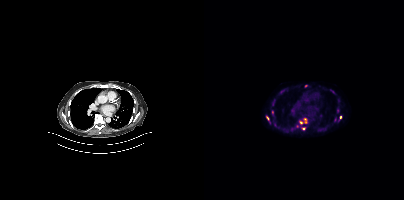
Left: CT. Right: PSMA PET, same axial level, 18F-PSMA tracer. Acquired on Siemens Biograph mCT Flow 20. PET matrix 200×200, 4.1 mm in-plane voxel size.
Coordinates are pixels of the whole 404×200 image, on the PET (right) panel. PSMA-avid tumor lesion bounding boxes (partial; 5 more foci not listed):
| # | x0 | y0 | x1 | y1 |
|---|---|---|---|---|
| 1 | 266 | 116 | 269 | 120 |
| 2 | 304 | 118 | 306 | 123 |
Small PSMA-avid foci (2 to 4 PET voxels across) near (center x, center y): (335, 119); (301, 122); (272, 112); (340, 117); (303, 128); (281, 91); (337, 110).